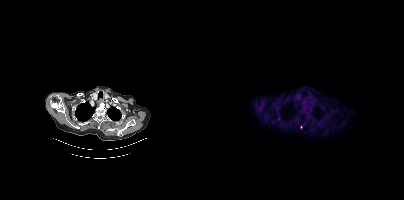
Findings: Coordinates are pixels of the whole 404×200 image, on the PET (right) panel. PSMA-avid tumor lesion bounding box (x0,y0,x1,y1): [278,116,280,120]. Small PSMA-avid focus (2 to 4 PET voxels across) near (center x, center y): (301, 127).
Technique: Left: CT. Right: PSMA PET, same axial level, 18F tracer. acquired on Siemens Biograph mCT Flow 20.